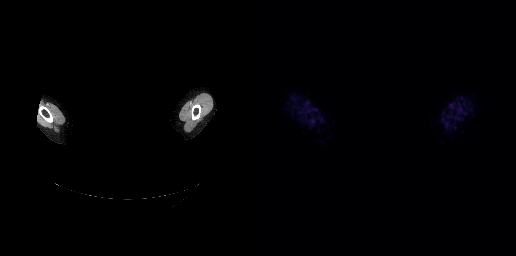
This slice has no annotated PSMA-avid lesion. Head region blanked for anonymization (face removed). Left: CT. Right: PSMA PET, same axial level, 18F-PSMA tracer. PET matrix 256×256, 2.7 mm in-plane voxel size.